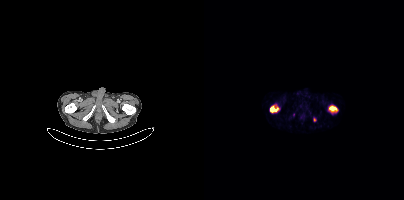
Coordinates are pixels of the whole 404×200 image, on the PET (right) panel. PSMA-avid tumor lesion bounding boxes (x0,y0,x1,y1): [329,106,337,111] [270,106,278,111]. Small PSMA-avid focus (2 to 4 PET voxels across) near (center x, center y): (314, 119).
modality: PSMA PET/CT | tracer: 68Ga | view: axial